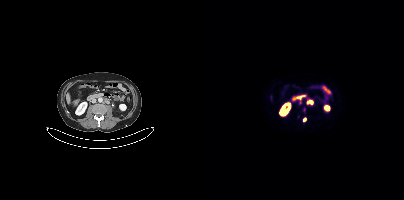
- Left: CT. Right: PSMA PET, same axial level, 68Ga-PSMA tracer
- acquired on Siemens Biograph mCT Flow 20
- PET matrix 200×200, 4.1 mm in-plane voxel size
Findings: Coordinates are pixels of the whole 404×200 image, on the PET (right) panel. (showing 3 of 4 foci) PSMA-avid tumor lesion bounding box (x0,y0,x1,y1): [307,100,312,104]. Small PSMA-avid foci (2 to 4 PET voxels across) near (center x, center y): (304, 119); (300, 99).